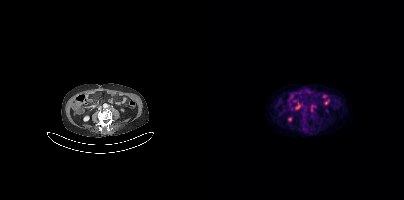
Technique: Left: CT. Right: PSMA PET, same axial level, 18F-PSMA tracer.
Findings: Coordinates are pixels of the whole 404×200 image, on the PET (right) panel. PSMA-avid tumor lesion bounding box (x0, y0)-(x1, y1): (310, 104)-(316, 112).